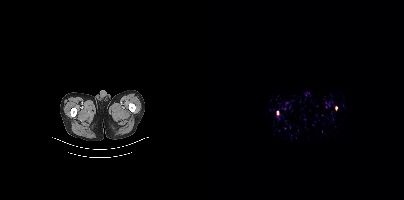
Coordinates are pixels of the whole 404×200 image, on the PET (right) panel. PSMA-avid tumor lesion bounding box (x1, y1, x2, y2): x1=335 y1=106 x2=337 y2=110. Small PSMA-avid focus (2 to 4 PET voxels across) near (center x, center y): (277, 112).